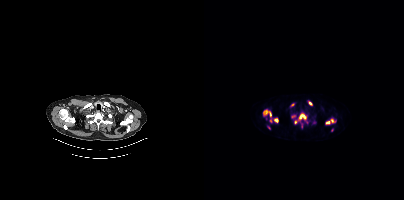
Coordinates are pixels of the whole 404×200 image, on the PET (right) panel. (showing 8 of 10 foci) PSMA-avid tumor lesion bounding boxes (x0,y0,x1,y1): [299,113,306,119], [326,119,335,124], [264,110,267,114], [274,118,278,122], [269,111,271,116]. Small PSMA-avid foci (2 to 4 PET voxels across) near (center x, center y): (310, 103), (295, 122), (269, 127).